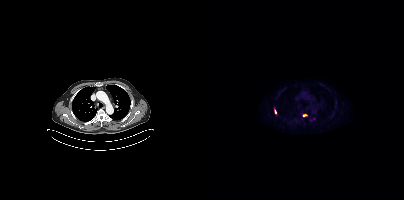
{"image_size":[404,200],"boxes_on":"pet_panel","coord_format":"x0,y0,x1,y1","partial":true,"lesion_bboxes":[],"small_foci_centers":[[304,115],[275,111]],"modality":"PSMA PET/CT","view":"axial","tracer":"18F-PSMA"}